Technique: Left: CT. Right: PSMA PET, same axial level, 18F tracer. slice 261 of 421.
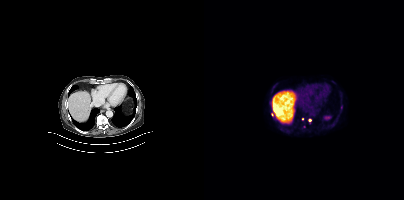
Findings: Coordinates are pixels of the whole 404×200 image, on the PET (right) panel. (showing 2 of 4 foci) Small PSMA-avid foci (2 to 4 PET voxels across) near (center x, center y): (341, 107) | (309, 120).